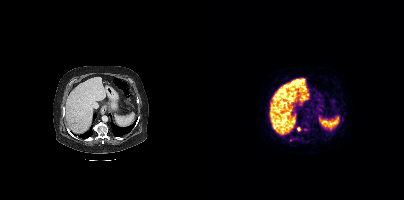
Technique: Paired axial CT (left) and PSMA PET (right), 68Ga tracer. acquired on Siemens Biograph mCT Flow 20. slice 241 of 444. PET matrix 200×200, 4.1 mm in-plane voxel size.
Findings: Coordinates are pixels of the whole 404×200 image, on the PET (right) panel. PSMA-avid tumor lesion bounding box (x1, y1, x2, y2): x1=297 y1=127 x2=300 y2=131.